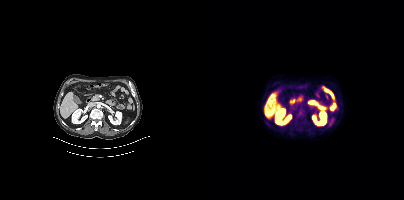
This slice has no annotated PSMA-avid lesion.